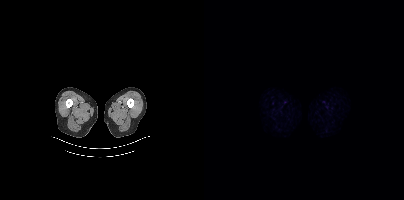
No tumor lesions annotated on this slice.